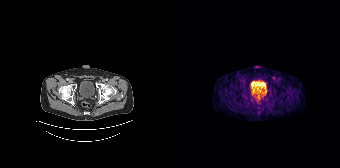
Findings: This slice has no annotated PSMA-avid lesion.
Technique: Two-panel axial: CT | PSMA PET, [68Ga]Ga-PSMA-11 tracer. slice position z = -581 mm. PET matrix 168×168, 4.1 mm in-plane voxel size.